An anonymization step blacked out a rectangle over the head in this scan.
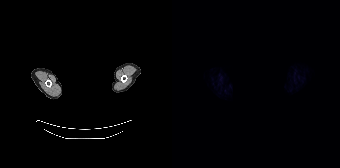
No PSMA-avid tumor lesions on this slice.